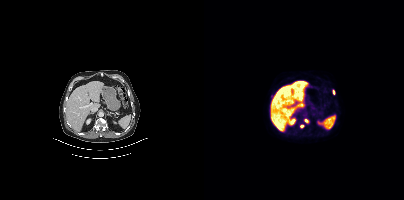
Coordinates are pixels of the whole 404×200 image, on the PET (right) panel. Small PSMA-avid foci (2 to 4 PET voxels across) near (center x, center y): (306, 120); (302, 126); (333, 91).